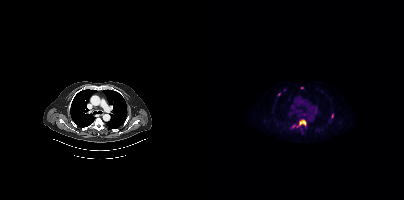
{"modality":"PSMA PET/CT","view":"axial","tracer":"18F","image_size":[404,200],"boxes_on":"pet_panel","coord_format":"x0,y0,x1,y1","partial":true,"lesion_bboxes":[[299,120,306,125]],"small_foci_centers":[[284,90],[279,94],[332,115],[293,126],[301,87]]}